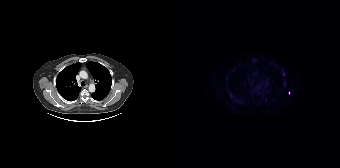
{"modality":"PSMA PET/CT","view":"axial","tracer":"18F-PSMA","image_size":[340,168],"boxes_on":"pet_panel","coord_format":"x0,y0,x1,y1","partial":true,"lesion_bboxes":[]}